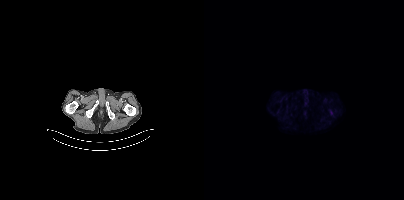
{"modality":"PSMA PET/CT","view":"axial","tracer":"[18F]PSMA-1007","image_size":[404,200],"boxes_on":"pet_panel","coord_format":"x0,y0,x1,y1","psma_avid_lesions":false}